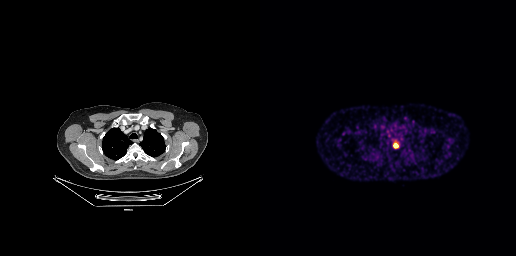
{"modality":"PSMA PET/CT","view":"axial","tracer":"68Ga-PSMA","image_size":[516,256],"boxes_on":"pet_panel","coord_format":"x0,y0,x1,y1","lesion_bboxes":[[393,143,398,148]]}